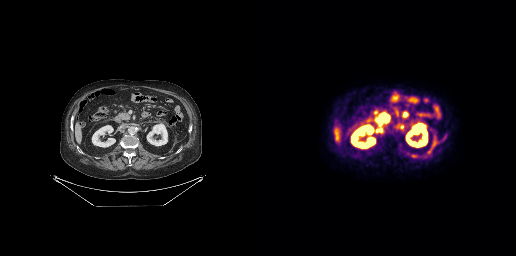
Paired axial CT (left) and PSMA PET (right), 18F-PSMA tracer. Slice 172 of 299. Negative for PSMA-avid disease on this slice.